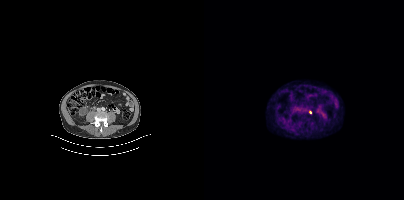
modality: PSMA PET/CT | tracer: 18F | view: axial
Coordinates are pixels of the whole 404×200 image, on the PET (right) panel. Small PSMA-avid focus (2 to 4 PET voxels across) near (center x, center y): (310, 112).